Two-panel axial: CT | PSMA PET, [18F]PSMA-1007 tracer.
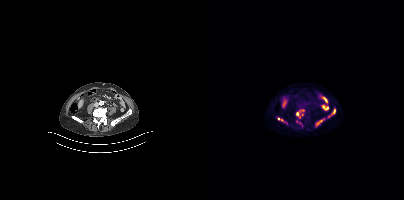
Coordinates are pixels of the whole 404×200 image, on the PET (right) panel. (showing 5 of 6 foci) PSMA-avid tumor lesion bounding boxes (x0,y0,x1,y1): [296,109,304,117]; [315,118,324,127]; [328,109,335,117]; [277,117,283,121]. Small PSMA-avid focus (2 to 4 PET voxels across) near (center x, center y): (296, 120).